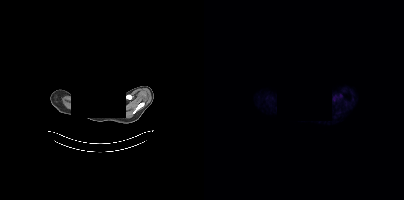
{"modality":"PSMA PET/CT","view":"axial","tracer":"[68Ga]Ga-PSMA-11","image_size":[404,200],"boxes_on":"pet_panel","coord_format":"x0,y0,x1,y1","redaction":"head region blanked (face removed)","psma_avid_lesions":false}